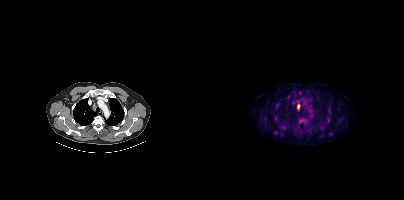
Coordinates are pixels of the whole 404×200 image, on the PET (right) panel. PSMA-avid tumor lesion bounding boxes (partial; 2 more foci not listed):
| # | x0 | y0 | x1 | y1 |
|---|---|---|---|---|
| 1 | 297 | 104 | 299 | 110 |
Small PSMA-avid focus (2 to 4 PET voxels across) near (center x, center y): (300, 99).
Left: CT. Right: PSMA PET, same axial level, 18F tracer. PET matrix 200×200, 4.1 mm in-plane voxel size.